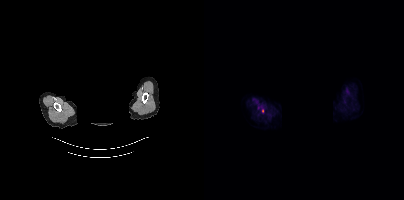
{"modality":"PSMA PET/CT","view":"axial","tracer":"18F","image_size":[404,200],"boxes_on":"pet_panel","coord_format":"x0,y0,x1,y1","lesion_bboxes":[],"small_foci_centers":[[262,110]],"redaction":"head region blanked (face removed)"}